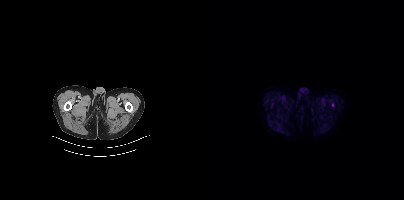
- Left: CT. Right: PSMA PET, same axial level, 18F-PSMA tracer
Findings: No PSMA-avid tumor lesions on this slice.